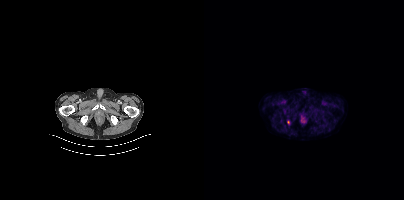
Technique: Paired axial CT (left) and PSMA PET (right), 18F tracer. acquired on Siemens Biograph mCT Flow 20. slice position z = -1004 mm. PET matrix 200×200, 4.1 mm in-plane voxel size.
Findings: Only PSMA-avid lesion pieces thinner than 2 PET voxels on this slice (not listed).